- Left: CT. Right: PSMA PET, same axial level, [18F]PSMA-1007 tracer
- acquired on GE Discovery 690
- slice 110 of 263
- PET matrix 256×256, 2.7 mm in-plane voxel size
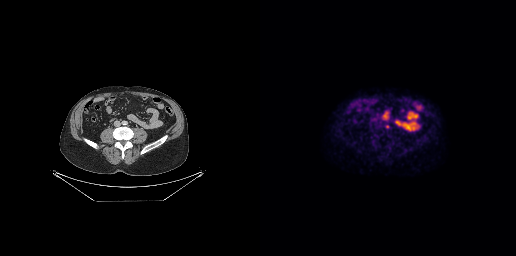
Findings: Coordinates are pixels of the whole 516×256 image, on the PET (right) panel. PSMA-avid tumor lesion bounding box (x1, y1, x2, y2): x1=385 y1=125 x2=389 y2=128.